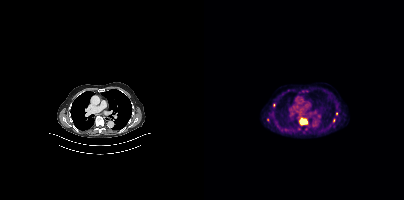
Findings: Coordinates are pixels of the whole 404×200 image, on the PET (right) panel. (showing 4 of 5 foci) PSMA-avid tumor lesion bounding box (x0,y0,x1,y1): [299,118,307,125]. Small PSMA-avid foci (2 to 4 PET voxels across) near (center x, center y): (336, 113); (267, 119); (273, 105).
- Two-panel axial: CT | PSMA PET, 18F-PSMA tracer
- PET matrix 200×200, 4.1 mm in-plane voxel size